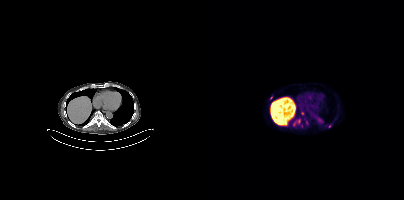
{"modality":"PSMA PET/CT","view":"axial","tracer":"[18F]PSMA-1007","image_size":[404,200],"boxes_on":"pet_panel","coord_format":"x0,y0,x1,y1","lesion_bboxes":[[293,120,300,126],[299,124,303,127]],"small_foci_centers":[[306,122],[302,113],[329,126],[271,97]]}